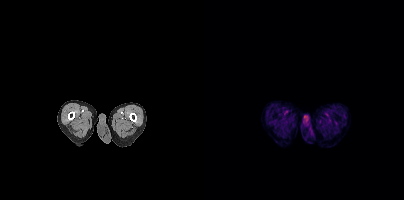
Two-panel axial: CT | PSMA PET, 18F-PSMA tracer. Slice position z = -516 mm. PET matrix 200×200, 4.1 mm in-plane voxel size. This slice has no annotated PSMA-avid lesion.